- Two-panel axial: CT | PSMA PET, 68Ga-PSMA tracer
- acquired on GE Discovery 690
- PET matrix 256×256, 2.7 mm in-plane voxel size
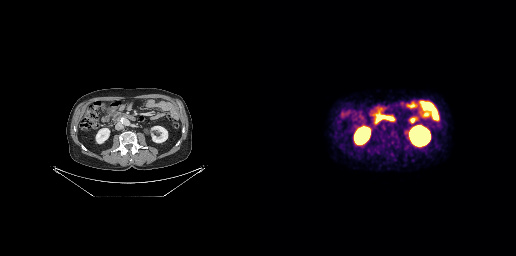
Findings: No tumor lesions annotated on this slice.